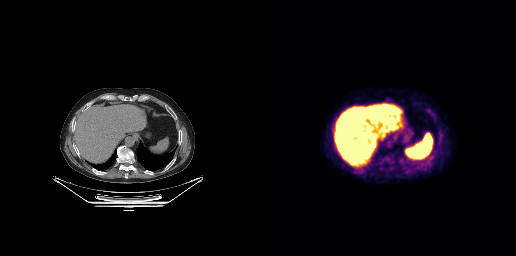
This slice has no annotated PSMA-avid lesion.